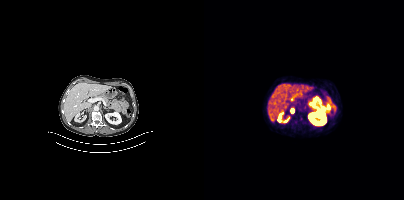
{"image_size":[404,200],"boxes_on":"pet_panel","coord_format":"x0,y0,x1,y1","lesion_bboxes":[],"small_foci_centers":[[292,110]],"modality":"PSMA PET/CT","view":"axial","tracer":"68Ga-PSMA"}